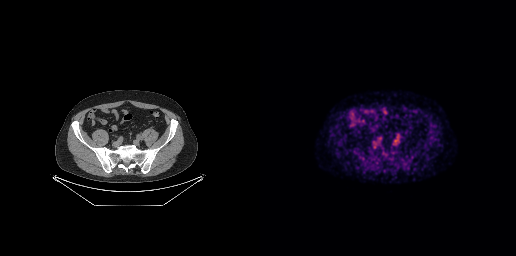
{"modality":"PSMA PET/CT","view":"axial","tracer":"18F","image_size":[516,256],"boxes_on":"pet_panel","coord_format":"x0,y0,x1,y1","lesion_bboxes":[],"small_foci_centers":[[360,157]]}